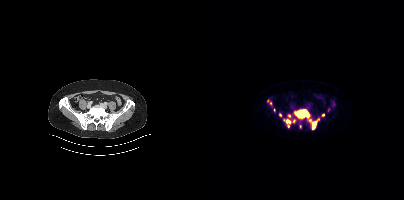
Left: CT. Right: PSMA PET, same axial level, 18F-PSMA tracer. Slice 116 of 444. Coordinates are pixels of the whole 404×200 image, on the PET (right) panel. (showing 11 of 12 foci) PSMA-avid tumor lesion bounding boxes (x0,y0,x1,y1): [294,109,309,118]; [312,118,319,129]; [284,119,291,127]. Small PSMA-avid foci (2 to 4 PET voxels across) near (center x, center y): (323, 115); (280, 115); (289, 116); (294, 121); (270, 103); (310, 120); (300, 126); (267, 100).